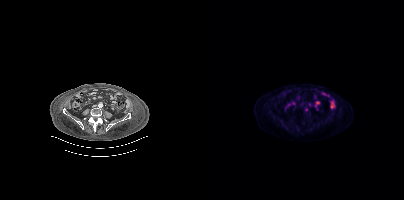
{"modality":"PSMA PET/CT","view":"axial","tracer":"18F","image_size":[404,200],"boxes_on":"pet_panel","coord_format":"x0,y0,x1,y1","lesion_bboxes":[],"small_foci_centers":[[306,109]]}